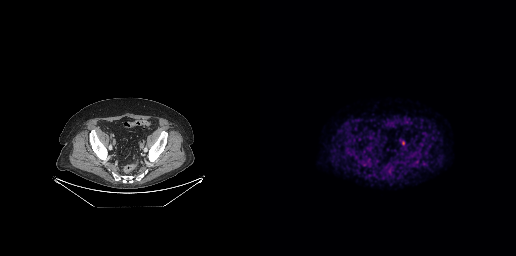
Coordinates are pixels of the whole 516×256 image, on the PET (right) panel. Small PSMA-avid focus (2 to 4 PET voxels across) near (center x, center y): (403, 142). Paired axial CT (left) and PSMA PET (right), [18F]PSMA-1007 tracer. Slice 81 of 263.